Paired axial CT (left) and PSMA PET (right), 18F-PSMA tracer. Acquired on Siemens Biograph mCT Flow 20.
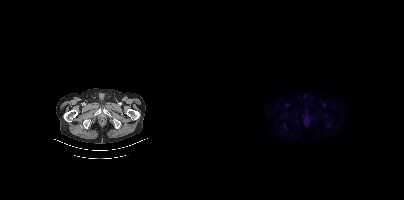
Negative for PSMA-avid disease on this slice.